De-identified by setting a box covering the face to black before release. Paired axial CT (left) and PSMA PET (right), [68Ga]Ga-PSMA-11 tracer. Acquired on GE Discovery 690.
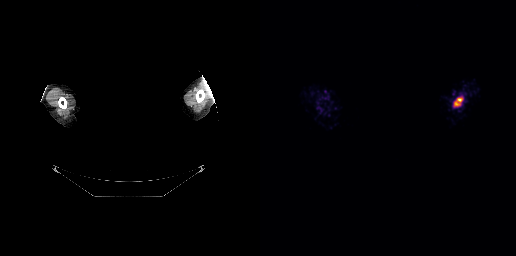
Coordinates are pixels of the whole 516×256 image, on the PET (right) panel. PSMA-avid tumor lesion bounding box (x0, y0)-(x1, y1): (455, 98)-(462, 105).